- Two-panel axial: CT | PSMA PET, 18F-PSMA tracer
- acquired on Siemens Biograph mCT Flow 20
- slice position z = -373 mm
- PET matrix 200×200, 4.1 mm in-plane voxel size
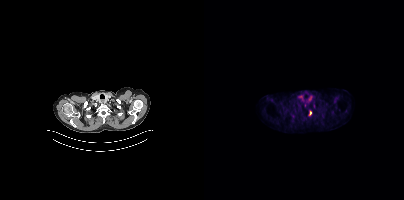
Findings: Coordinates are pixels of the whole 404×200 image, on the PET (right) panel. PSMA-avid tumor lesion bounding box (x0,y0,x1,y1): [308,110,311,115].